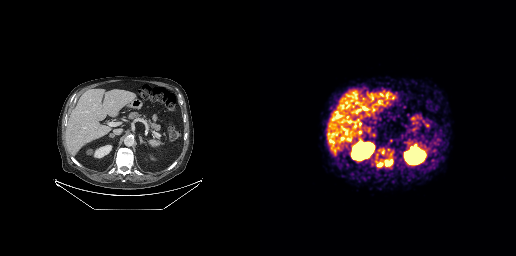
{"modality":"PSMA PET/CT","view":"axial","tracer":"68Ga-PSMA","image_size":[516,256],"boxes_on":"pet_panel","coord_format":"x0,y0,x1,y1","partial":true,"lesion_bboxes":[[376,158,393,167],[381,149,384,154]],"small_foci_centers":[[390,154],[388,149]]}